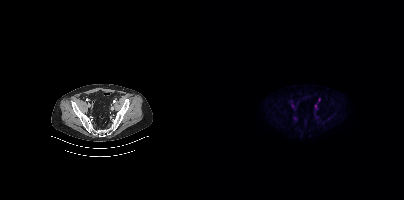
- Two-panel axial: CT | PSMA PET, [18F]PSMA-1007 tracer
Findings: Only PSMA-avid lesion pieces thinner than 2 PET voxels on this slice (not listed).